- Two-panel axial: CT | PSMA PET, 68Ga tracer
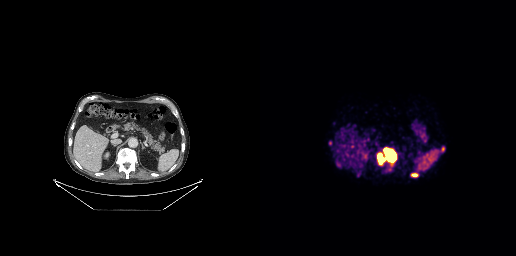
Findings: Coordinates are pixels of the whole 516×256 image, on the PET (right) panel. (showing 5 of 6 foci) PSMA-avid tumor lesion bounding boxes (x0, y0)-(x1, y1): (384, 148)-(395, 161); (378, 154)-(383, 162); (411, 173)-(418, 177). Small PSMA-avid foci (2 to 4 PET voxels across) near (center x, center y): (443, 149); (338, 164).